modality: PSMA PET/CT | tracer: 68Ga-PSMA | view: axial
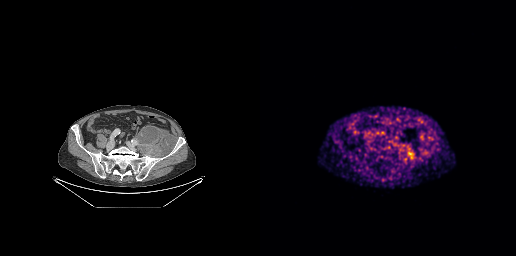
Coordinates are pixels of the whole 516×256 image, on the PET (right) panel. PSMA-avid tumor lesion bounding box (x0,y0,x1,y1): [407,146,414,159].